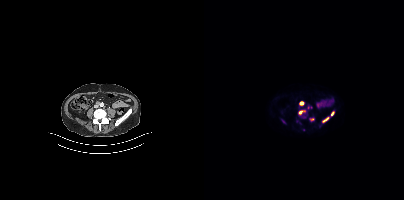
Coordinates are pixels of the whole 404×200 image, on the PET (right) panel. PSMA-avid tumor lesion bounding boxes (x0,y0,x1,y1): [322,117,329,122]; [299,110,305,114]; [300,101,303,105]; [331,111,334,115]. Small PSMA-avid focus (2 to 4 PET voxels across) near (center x, center y): (311, 119). Paired axial CT (left) and PSMA PET (right), 18F tracer.